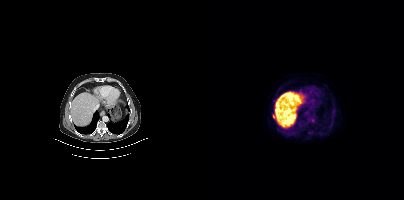
{"modality":"PSMA PET/CT","view":"axial","tracer":"[18F]PSMA-1007","image_size":[404,200],"boxes_on":"pet_panel","coord_format":"x0,y0,x1,y1","lesion_bboxes":[[272,114,275,118]]}